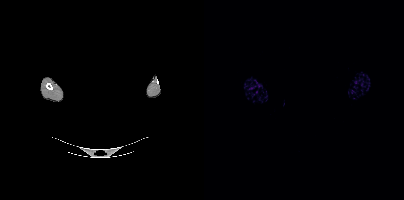
- face de-identified by blanking a block of the head
- Paired axial CT (left) and PSMA PET (right), 18F-PSMA tracer
- slice position z = 222 mm
- PET matrix 200×200, 4.1 mm in-plane voxel size
Findings: No tumor lesions annotated on this slice.